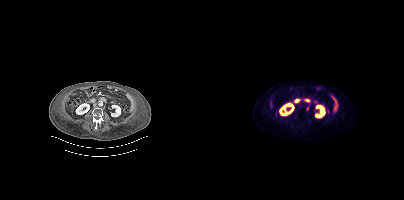
{"modality":"PSMA PET/CT","view":"axial","tracer":"[18F]PSMA-1007","image_size":[404,200],"boxes_on":"pet_panel","coord_format":"x0,y0,x1,y1","lesion_bboxes":[[307,106,308,110]],"small_foci_centers":[[299,106]]}